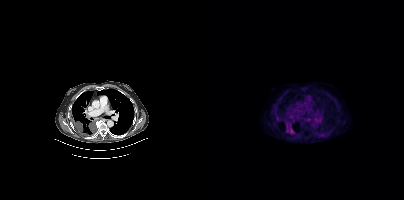
- Two-panel axial: CT | PSMA PET, 18F-PSMA tracer
Findings: Coordinates are pixels of the whole 404×200 image, on the PET (right) panel. PSMA-avid tumor lesion bounding boxes (x0, y0)-(x1, y1): (286, 124)-(293, 134); (276, 115)-(278, 119).